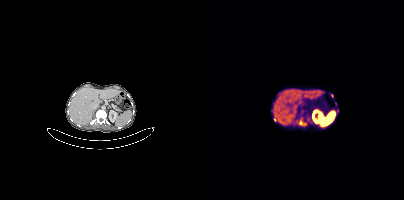
Paired axial CT (left) and PSMA PET (right), [68Ga]Ga-PSMA-11 tracer.
Coordinates are pixels of the whole 404×200 image, on the PET (right) panel. PSMA-avid tumor lesion bounding boxes:
| # | x0 | y0 | x1 | y1 |
|---|---|---|---|---|
| 1 | 299 | 119 | 306 | 126 |
Small PSMA-avid foci (2 to 4 PET voxels across) near (center x, center y): (279, 93); (332, 95); (337, 110); (274, 119).